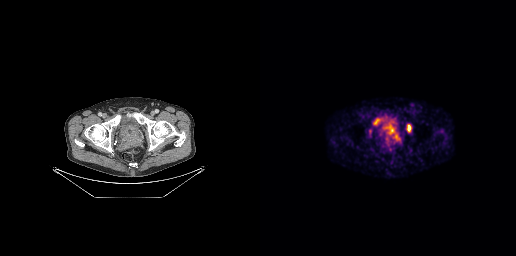
Coordinates are pixels of the whole 516×256 image, on the PET (right) panel. PSMA-avid tumor lesion bounding boxes:
| # | x0 | y0 | x1 | y1 |
|---|---|---|---|---|
| 1 | 383 | 123 | 400 | 142 |
| 2 | 373 | 118 | 380 | 125 |
| 3 | 407 | 124 | 411 | 132 |
Paired axial CT (left) and PSMA PET (right), 68Ga-PSMA tracer. Acquired on GE Discovery 690. PET matrix 256×256, 2.7 mm in-plane voxel size.